modality: PSMA PET/CT | tracer: 68Ga-PSMA | view: axial
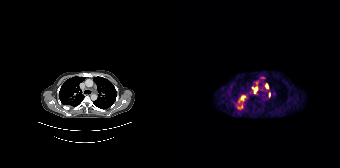
Coordinates are pixels of the whole 340×168 image, on the PET (right) panel. (showing 6 of 7 foci) PSMA-avid tumor lesion bounding boxes (x0, y0)-(x1, y1): (238, 95)-(246, 102) | (252, 86)-(258, 93) | (237, 104)-(242, 109) | (265, 84)-(268, 88). Small PSMA-avid foci (2 to 4 PET voxels across) near (center x, center y): (262, 77) | (269, 94).